redaction: facial region redacted | modality: PSMA PET/CT | tracer: 18F-PSMA | view: axial
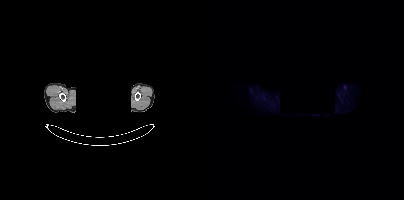
No tumor lesions annotated on this slice.